- Two-panel axial: CT | PSMA PET, [18F]PSMA-1007 tracer
- acquired on GE Discovery 690
- slice 54 of 299
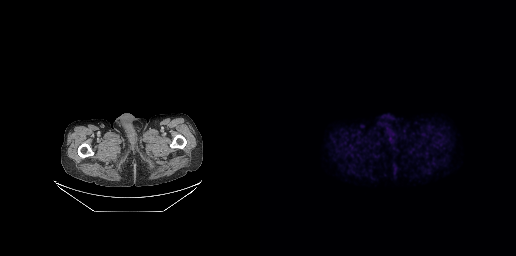
Findings: This slice has no annotated PSMA-avid lesion.